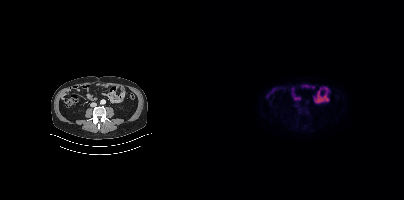
No tumor lesions annotated on this slice.